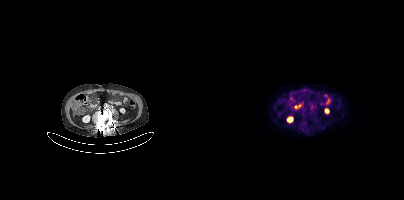
- Two-panel axial: CT | PSMA PET, 18F-PSMA tracer
- slice 161 of 425
- PET matrix 200×200, 4.1 mm in-plane voxel size
Findings: Coordinates are pixels of the whole 404×200 image, on the PET (right) panel. PSMA-avid tumor lesion bounding box (x1, y1, x2, y2): x1=309 y1=103 x2=316 y2=110.